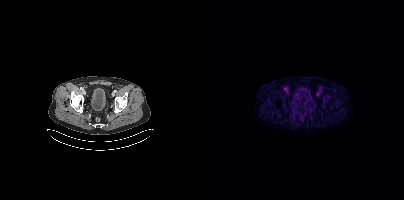
Technique: Paired axial CT (left) and PSMA PET (right), 18F-PSMA tracer. acquired on Siemens Biograph mCT Flow 20. PET matrix 200×200, 4.1 mm in-plane voxel size.
Findings: This slice has no annotated PSMA-avid lesion.